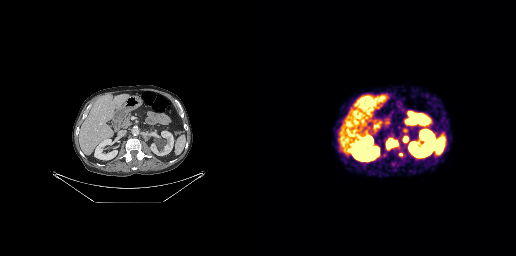
{"modality":"PSMA PET/CT","view":"axial","tracer":"[68Ga]Ga-PSMA-11","image_size":[516,256],"boxes_on":"pet_panel","coord_format":"x0,y0,x1,y1","lesion_bboxes":[[387,140,396,146],[404,137,407,141]],"small_foci_centers":[[400,154]]}